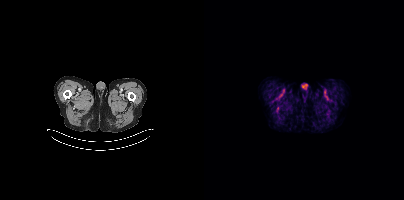
This slice has no annotated PSMA-avid lesion. Paired axial CT (left) and PSMA PET (right), 18F-PSMA tracer. Slice 18 of 429.